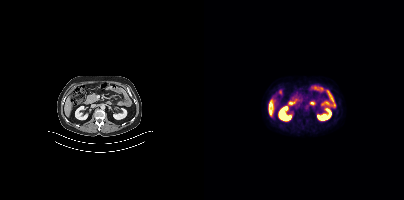
Technique: Two-panel axial: CT | PSMA PET, 18F-PSMA tracer.
Findings: No PSMA-avid tumor lesions on this slice.